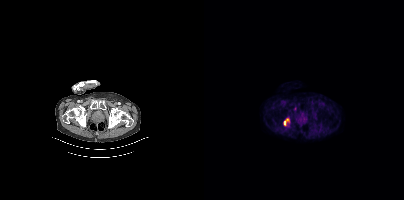
Paired axial CT (left) and PSMA PET (right), 18F tracer. Acquired on Siemens Biograph mCT Flow 20. Slice 78 of 411. PET matrix 200×200, 4.1 mm in-plane voxel size.
Coordinates are pixels of the whole 404×200 image, on the PET (right) panel. PSMA-avid tumor lesion bounding boxes:
| # | x0 | y0 | x1 | y1 |
|---|---|---|---|---|
| 1 | 283 | 118 | 289 | 125 |
Small PSMA-avid focus (2 to 4 PET voxels across) near (center x, center y): (295, 108).